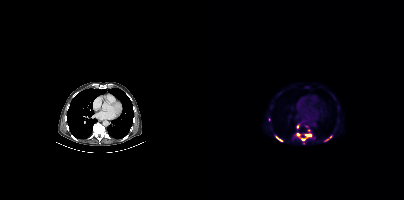
modality: PSMA PET/CT | tracer: [18F]PSMA-1007 | view: axial
Coordinates are pixels of the whole 404×200 image, on the PET (right) panel. (showing 6 of 9 foci) PSMA-avid tumor lesion bounding boxes (x0, y0)-(x1, y1): (305, 133)-(311, 137); (276, 136)-(282, 141); (324, 136)-(331, 141). Small PSMA-avid foci (2 to 4 PET voxels across) near (center x, center y): (298, 134); (302, 139); (297, 126).